Left: CT. Right: PSMA PET, same axial level, 68Ga-PSMA tracer. Acquired on Siemens Biograph mCT Flow 20.
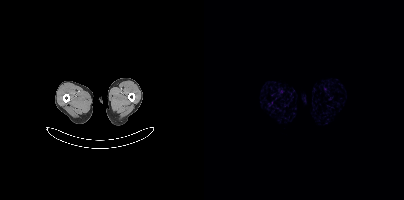
This slice has no annotated PSMA-avid lesion.